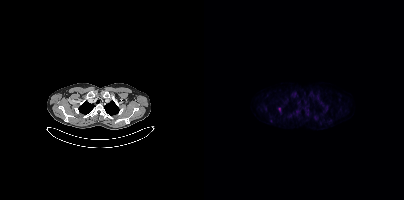
Technique: Paired axial CT (left) and PSMA PET (right), [18F]PSMA-1007 tracer.
Findings: Coordinates are pixels of the whole 404×200 image, on the PET (right) panel. Small PSMA-avid focus (2 to 4 PET voxels across) near (center x, center y): (279, 109).